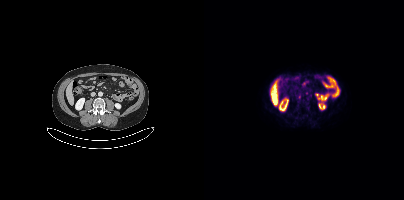
Coordinates are pixels of the whole 404×200 image, on the PET (right) panel. Small PSMA-avid foci (2 to 4 PET voxels across) near (center x, center y): (306, 92); (299, 96).